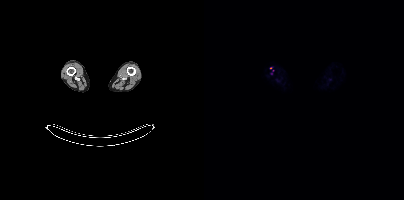
Coordinates are pixels of the whole 404×200 image, on the PET (right) panel. (showing 1 of 2 foci) Small PSMA-avid focus (2 to 4 PET voxels across) near (center x, center y): (271, 73). Two-panel axial: CT | PSMA PET, 18F tracer. Slice position z = -1299 mm.